Technique: Two-panel axial: CT | PSMA PET, 18F tracer. acquired on Siemens Biograph mCT Flow 20. slice 278 of 421. PET matrix 200×200, 4.1 mm in-plane voxel size.
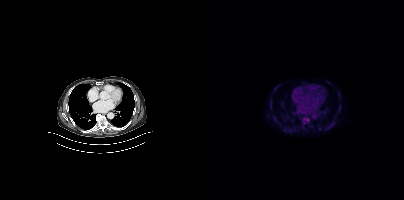
Findings: Coordinates are pixels of the whole 404×200 image, on the PET (right) panel. (showing 1 of 2 foci) Small PSMA-avid focus (2 to 4 PET voxels across) near (center x, center y): (307, 119).